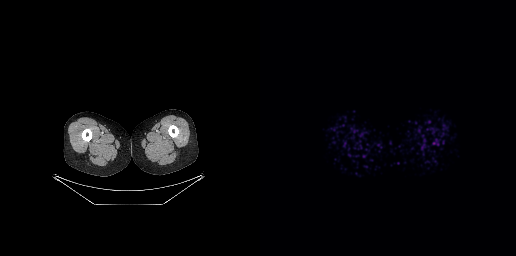
Two-panel axial: CT | PSMA PET, 18F tracer. Slice position z = -855 mm. PET matrix 256×256, 2.7 mm in-plane voxel size. Negative for PSMA-avid disease on this slice.